Paired axial CT (left) and PSMA PET (right), [18F]PSMA-1007 tracer. Slice position z = -1184 mm.
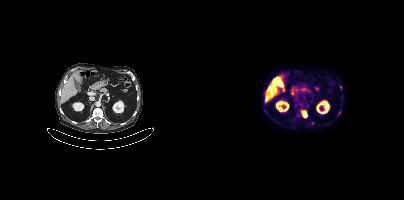
Coordinates are pixels of the whole 404×200 image, on the PET (right) panel. (showing 3 of 4 foci) PSMA-avid tumor lesion bounding box (x0,y0,x1,y1): [301,110,307,117]. Small PSMA-avid foci (2 to 4 PET voxels across) near (center x, center y): (312, 123); (340, 86).